Technique: Two-panel axial: CT | PSMA PET, [68Ga]Ga-PSMA-11 tracer. slice position z = -727 mm. PET matrix 200×200, 4.1 mm in-plane voxel size.
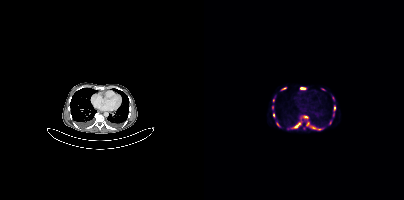
Findings: Coordinates are pixels of the whole 404×200 image, on the PET (right) panel. (showing 11 of 15 foci) PSMA-avid tumor lesion bounding boxes (x0, y0)-(x1, y1): (294, 122)-(300, 128); (312, 126)-(321, 130); (300, 87)-(305, 89); (304, 116)-(308, 118); (334, 106)-(335, 110). Small PSMA-avid foci (2 to 4 PET voxels across) near (center x, center y): (307, 123); (272, 108); (273, 115); (330, 122); (278, 125); (284, 88).